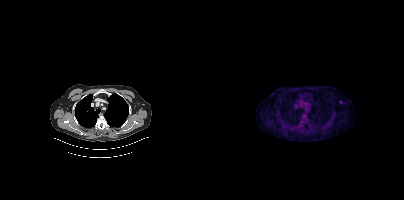
Coordinates are pixels of the whole 404×200 image, on the PET (right) panel. Small PSMA-avid focus (2 to 4 PET voxels across) near (center x, center y): (340, 101).